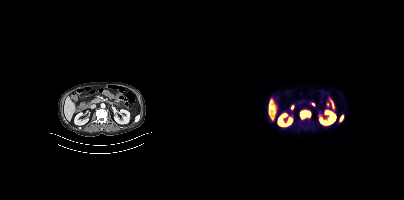
Findings: Coordinates are pixels of the whole 404×200 image, on the PET (right) panel. PSMA-avid tumor lesion bounding boxes (x0, y0)-(x1, y1): (300, 111)-(310, 118); (340, 115)-(343, 121).
Technique: Two-panel axial: CT | PSMA PET, 18F-PSMA tracer.